Technique: Left: CT. Right: PSMA PET, same axial level, 18F-PSMA tracer. acquired on Siemens Biograph mCT Flow 20. slice position z = -584 mm.
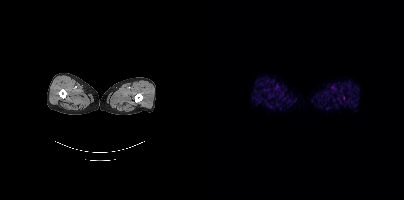
Findings: This slice has no annotated PSMA-avid lesion.